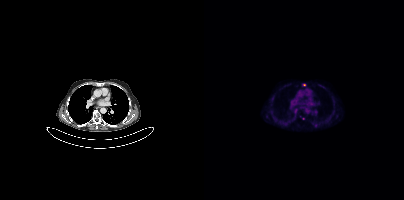
Coordinates are pixels of the whole 404×200 image, on the PET (right) panel. Small PSMA-avid focus (2 to 4 PET voxels across) near (center x, center y): (304, 84). Paired axial CT (left) and PSMA PET (right), 18F tracer. Slice 267 of 391. PET matrix 200×200, 4.1 mm in-plane voxel size.